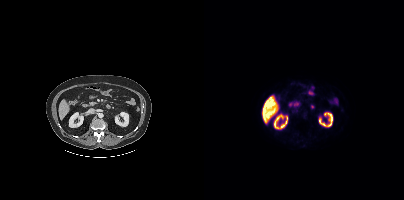
Findings: This slice has no annotated PSMA-avid lesion.
Technique: Two-panel axial: CT | PSMA PET, 18F tracer. slice 184 of 417.